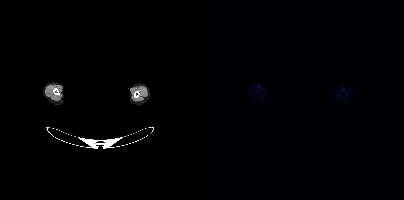
Technique: Two-panel axial: CT | PSMA PET, 18F tracer. slice position z = -176 mm.
Note: Head region blanked for anonymization (face removed).
Findings: Negative for PSMA-avid disease on this slice.